- Left: CT. Right: PSMA PET, same axial level, 18F-PSMA tracer
- slice 56 of 462
- PET matrix 200×200, 4.1 mm in-plane voxel size
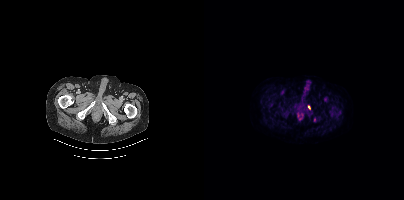
Findings: Coordinates are pixels of the whole 404×200 image, on the PET (right) panel. PSMA-avid tumor lesion bounding box (x0,y0,x1,y1): [307,105,310,110]. Small PSMA-avid focus (2 to 4 PET voxels across) near (center x, center y): (314, 119).